Paired axial CT (left) and PSMA PET (right), 68Ga tracer.
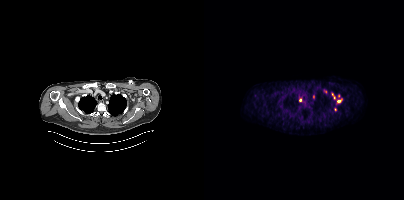
Coordinates are pixels of the whole 404×200 image, on the PET (right) panel. (showing 5 of 8 foci) Small PSMA-avid foci (2 to 4 PET voxels across) near (center x, center y): (300, 100) (313, 96) (338, 101) (332, 93) (334, 97).